modality: PSMA PET/CT | tracer: 18F-PSMA | view: axial | PET matrix: 168×168
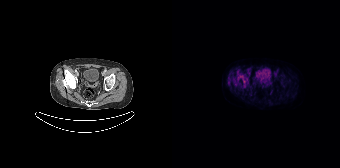
Only PSMA-avid lesion pieces thinner than 2 PET voxels on this slice (not listed).